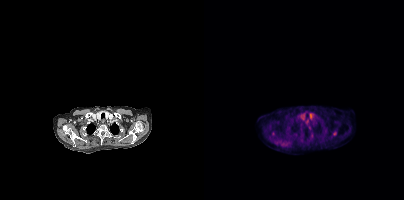
Findings: Coordinates are pixels of the whole 404×200 image, on the PET (right) panel. Small PSMA-avid foci (2 to 4 PET voxels across) near (center x, center y): (334, 133) | (273, 133) | (312, 135).
Technique: Two-panel axial: CT | PSMA PET, 18F tracer. slice 318 of 389. PET matrix 200×200, 4.1 mm in-plane voxel size.